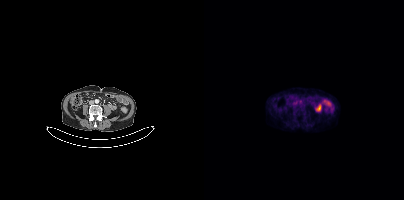
Findings: This slice has no annotated PSMA-avid lesion.
Technique: Paired axial CT (left) and PSMA PET (right), [18F]PSMA-1007 tracer. slice position z = -792 mm.